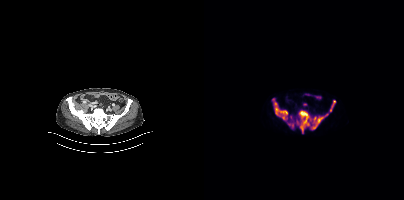
{"modality":"PSMA PET/CT","view":"axial","tracer":"[18F]PSMA-1007","image_size":[404,200],"boxes_on":"pet_panel","coord_format":"x0,y0,x1,y1","lesion_bboxes":[[296,110,328,133],[272,99,287,120],[330,100,335,111],[288,123,293,128]],"small_foci_centers":[[290,117]]}